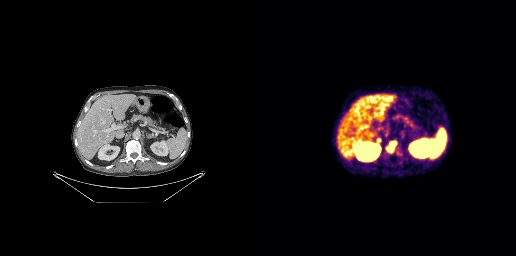
{"modality":"PSMA PET/CT","view":"axial","tracer":"[68Ga]Ga-PSMA-11","image_size":[516,256],"boxes_on":"pet_panel","coord_format":"x0,y0,x1,y1","lesion_bboxes":[[386,141,396,152]],"small_foci_centers":[[378,140],[397,151]]}